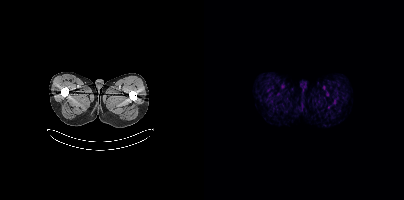
No PSMA-avid tumor lesions on this slice.